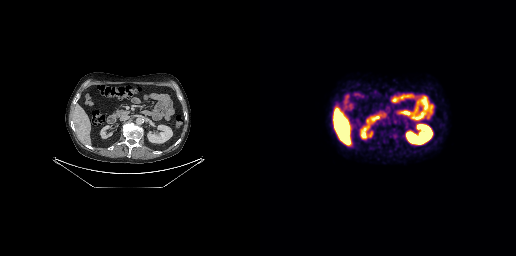
{"modality":"PSMA PET/CT","view":"axial","tracer":"18F","image_size":[516,256],"boxes_on":"pet_panel","coord_format":"x0,y0,x1,y1","lesion_bboxes":[[393,134,397,138]],"small_foci_centers":[[395,121]]}